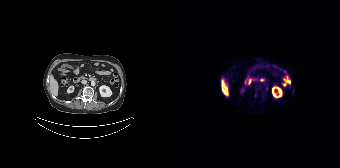
{"modality":"PSMA PET/CT","view":"axial","tracer":"[18F]PSMA-1007","image_size":[340,168],"boxes_on":"pet_panel","coord_format":"x0,y0,x1,y1","lesion_bboxes":[],"small_foci_centers":[[266,88]]}